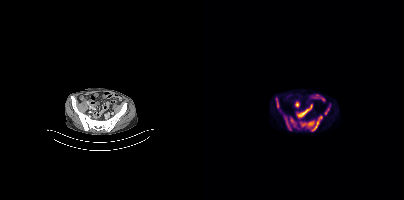
Technique: Paired axial CT (left) and PSMA PET (right), 18F-PSMA tracer.
Findings: Coordinates are pixels of the whole 404×200 image, on the PET (right) panel. PSMA-avid tumor lesion bounding boxes (x0,y0,x1,y1): [300,115,322,130], [284,115,290,129], [290,117,295,126], [276,97,279,108], [324,107,329,114].